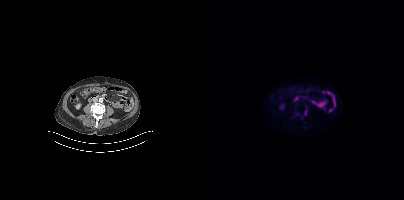
{"modality":"PSMA PET/CT","view":"axial","tracer":"18F","image_size":[404,200],"boxes_on":"pet_panel","coord_format":"x0,y0,x1,y1","lesion_bboxes":[[304,110,306,115]]}